Paired axial CT (left) and PSMA PET (right), 18F tracer. Acquired on Siemens Biograph mCT Flow 20. PET matrix 200×200, 4.1 mm in-plane voxel size.
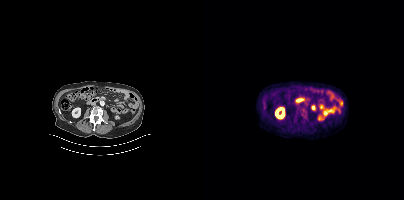
Negative for PSMA-avid disease on this slice.